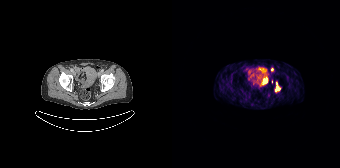
Paired axial CT (left) and PSMA PET (right), [68Ga]Ga-PSMA-11 tracer. Acquired on Siemens Biograph 64-4R TruePoint. Slice position z = -1348 mm. PET matrix 168×168, 4.1 mm in-plane voxel size. Only PSMA-avid lesion pieces thinner than 2 PET voxels on this slice (not listed).